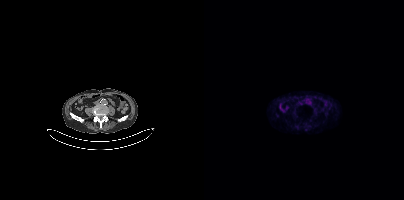
modality: PSMA PET/CT | tracer: 18F | view: axial | PET matrix: 200×200
This slice has no annotated PSMA-avid lesion.